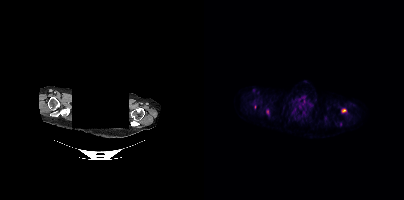
Findings: Coordinates are pixels of the whole 404×200 image, on the PET (right) panel. (showing 2 of 3 foci) PSMA-avid tumor lesion bounding box (x1, y1, x2, y2): x1=342 y1=109 x2=346 y2=112. Small PSMA-avid focus (2 to 4 PET voxels across) near (center x, center y): (267, 111).
- Two-panel axial: CT | PSMA PET, [18F]PSMA-1007 tracer
- PET matrix 200×200, 4.1 mm in-plane voxel size
- the head region is masked for de-identification